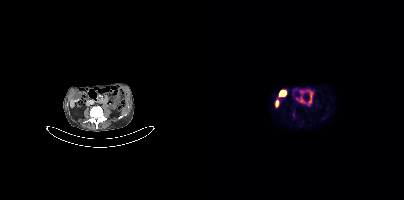
Findings: This slice has no annotated PSMA-avid lesion.
Technique: Paired axial CT (left) and PSMA PET (right), [18F]PSMA-1007 tracer. slice position z = -826 mm.